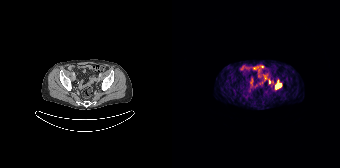
modality: PSMA PET/CT | tracer: [68Ga]Ga-PSMA-11 | view: axial
Coordinates are pixels of the whole 340×168 image, on the PET (right) panel. PSMA-avid tumor lesion bounding box (x0, y0)-(x1, y1): (276, 84)-(281, 88). Small PSMA-avid focus (2 to 4 PET voxels across) near (center x, center y): (269, 81).